Two-panel axial: CT | PSMA PET, 18F-PSMA tracer. Acquired on Siemens Biograph mCT Flow 20. PET matrix 200×200, 4.1 mm in-plane voxel size.
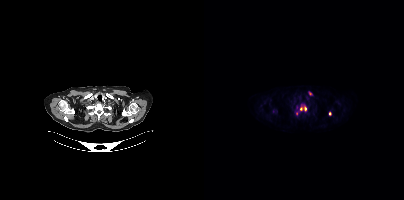
Coordinates are pixels of the whole 404×200 image, on the PET (right) panel. PSMA-avid tumor lesion bounding boxes:
| # | x0 | y0 | x1 | y1 |
|---|---|---|---|---|
| 1 | 304 | 106 | 306 | 110 |
Small PSMA-avid foci (2 to 4 PET voxels across) near (center x, center y): (301, 108); (330, 113); (310, 93); (296, 113).